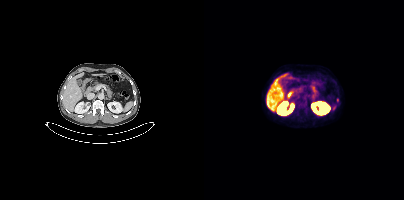
Two-panel axial: CT | PSMA PET, 18F tracer. Slice 230 of 448. PET matrix 200×200, 4.1 mm in-plane voxel size.
Coordinates are pixels of the whole 404×200 image, on the PET (right) panel. PSMA-avid tumor lesion bounding boxes:
| # | x0 | y0 | x1 | y1 |
|---|---|---|---|---|
| 1 | 337 | 98 | 338 | 102 |